Two-panel axial: CT | PSMA PET, [18F]PSMA-1007 tracer. PET matrix 200×200, 4.1 mm in-plane voxel size.
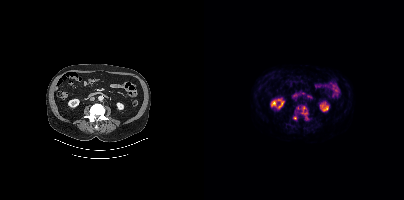
Coordinates are pixels of the whole 404×200 image, on the PET (right) panel. (showing 2 of 3 foci) PSMA-avid tumor lesion bounding box (x0,y0,x1,y1): [301,106,307,119]. Small PSMA-avid focus (2 to 4 PET voxels across) near (center x, center y): (295, 117).